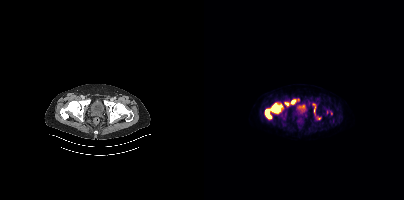
{"image_size":[404,200],"boxes_on":"pet_panel","coord_format":"x0,y0,x1,y1","partial":true,"lesion_bboxes":[[265,103,282,118]],"small_foci_centers":[[292,101],[286,104]],"modality":"PSMA PET/CT","view":"axial","tracer":"18F"}